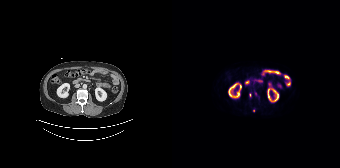
Findings: Coordinates are pixels of the whole 340×168 image, on the PET (right) panel. Small PSMA-avid foci (2 to 4 PET voxels across) near (center x, center y): (250, 94); (253, 110); (255, 93).
Technique: Two-panel axial: CT | PSMA PET, 18F-PSMA tracer. slice 101 of 195. PET matrix 168×168, 4.1 mm in-plane voxel size.